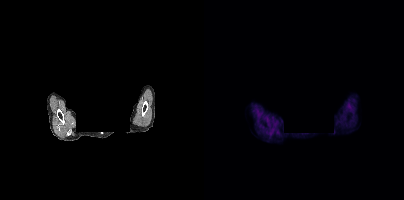
{"modality":"PSMA PET/CT","view":"axial","tracer":"[18F]PSMA-1007","image_size":[404,200],"boxes_on":"pet_panel","coord_format":"x0,y0,x1,y1","psma_avid_lesions":false,"redaction":"face masked with black rectangle"}